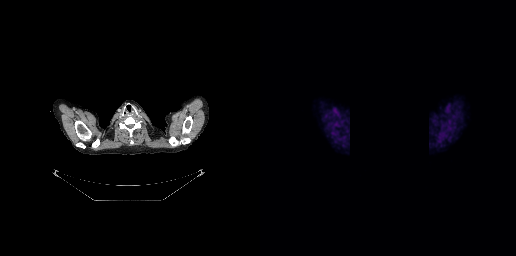
{"image_size":[516,256],"boxes_on":"pet_panel","coord_format":"x0,y0,x1,y1","psma_avid_lesions":false,"modality":"PSMA PET/CT","view":"axial","tracer":"18F","redaction":"rectangular block set to black"}